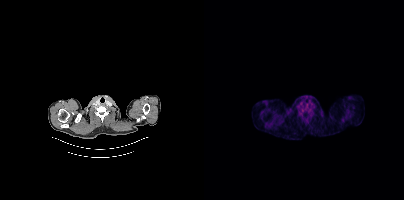
{"modality":"PSMA PET/CT","view":"axial","tracer":"[18F]PSMA-1007","image_size":[404,200],"boxes_on":"pet_panel","coord_format":"x0,y0,x1,y1","psma_avid_lesions":false}